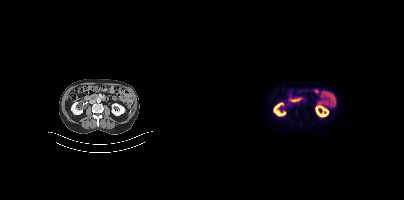
Technique: Left: CT. Right: PSMA PET, same axial level, 18F-PSMA tracer. slice position z = -1382 mm. PET matrix 200×200, 4.1 mm in-plane voxel size.
Findings: No tumor lesions annotated on this slice.